Paired axial CT (left) and PSMA PET (right), [18F]PSMA-1007 tracer. Slice 57 of 371. PET matrix 256×256, 2.7 mm in-plane voxel size.
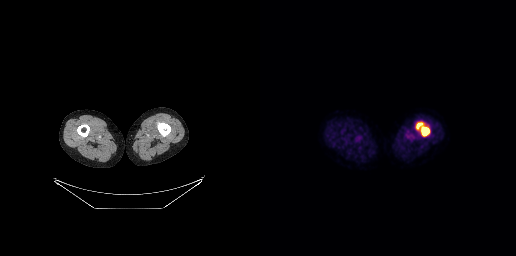
Coordinates are pixels of the whole 516×256 image, on the PET (right) panel. PSMA-avid tumor lesion bounding box (x0,y0,x1,y1): [416,122,429,136].